Technique: Paired axial CT (left) and PSMA PET (right), 18F tracer. acquired on Siemens Biograph mCT Flow 20. slice 170 of 963.
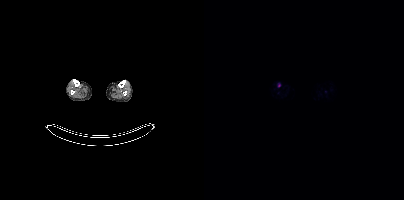
Findings: Only PSMA-avid lesion pieces thinner than 2 PET voxels on this slice (not listed).